Technique: Two-panel axial: CT | PSMA PET, 18F-PSMA tracer. PET matrix 200×200, 4.1 mm in-plane voxel size.
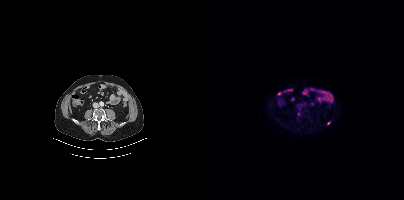
Findings: Coordinates are pixels of the whole 404×200 image, on the PET (right) panel. Small PSMA-avid foci (2 to 4 PET voxels across) near (center x, center y): (328, 123) | (298, 114).